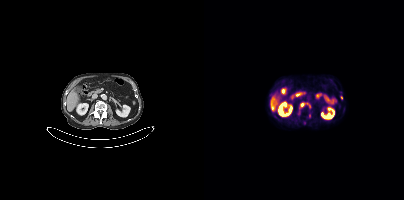
Coordinates are pixels of the whole 404×200 image, on the PET (right) panel. (showing 2 of 4 foci) PSMA-avid tumor lesion bounding box (x0, y0)-(x1, y1): (300, 103)-(305, 107). Small PSMA-avid focus (2 to 4 PET voxels across) near (center x, center y): (341, 97).